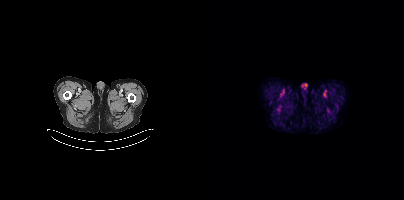
- Left: CT. Right: PSMA PET, same axial level, [18F]PSMA-1007 tracer
- acquired on Siemens Biograph mCT Flow 20
- slice 23 of 429
- PET matrix 200×200, 4.1 mm in-plane voxel size
Findings: This slice has no annotated PSMA-avid lesion.